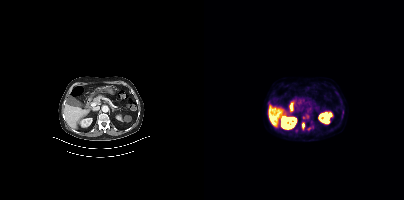
Left: CT. Right: PSMA PET, same axial level, 18F tracer. Acquired on Siemens Biograph mCT Flow 20.
Coordinates are pixels of the whole 404×200 image, on the PET (right) panel. PSMA-avid tumor lesion bounding boxes (partial; 1 more focus not listed):
| # | x0 | y0 | x1 | y1 |
|---|---|---|---|---|
| 1 | 302 | 122 | 304 | 129 |
Small PSMA-avid focus (2 to 4 PET voxels across) near (center x, center y): (304, 117).